modality: PSMA PET/CT | tracer: 18F-PSMA | view: axial | PET matrix: 200×200 | redaction: head region blacked out before release
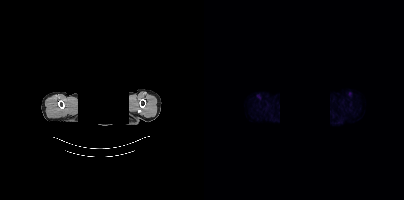
No tumor lesions annotated on this slice.